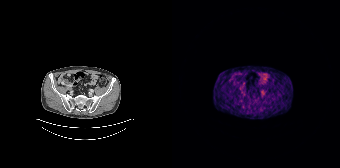
Left: CT. Right: PSMA PET, same axial level, 68Ga-PSMA tracer. Acquired on Siemens Biograph 64-4R TruePoint. No PSMA-avid tumor lesions on this slice.